Paired axial CT (left) and PSMA PET (right), 18F tracer. PET matrix 200×200, 4.1 mm in-plane voxel size.
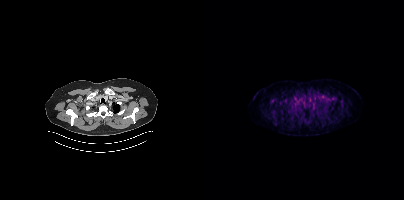
This slice has no annotated PSMA-avid lesion.